Technique: Left: CT. Right: PSMA PET, same axial level, 18F-PSMA tracer. slice 189 of 450.
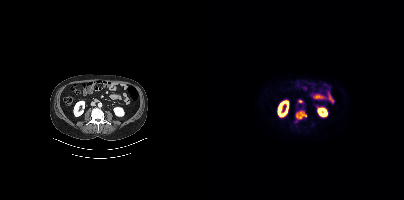
Findings: Coordinates are pixels of the whole 404×200 image, on the PET (right) panel. PSMA-avid tumor lesion bounding box (x0,y0,x1,y1): [296,111,306,118].